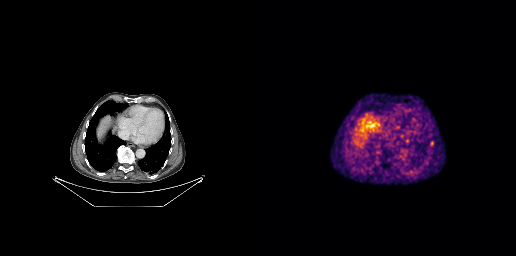
Coordinates are pixels of the whole 516×256 image, on the PET (right) panel. PSMA-avid tumor lesion bounding box (x1, y1, x2, y2): x1=430 y1=141 x2=433 y2=145. Two-panel axial: CT | PSMA PET, [68Ga]Ga-PSMA-11 tracer. Slice 162 of 263.